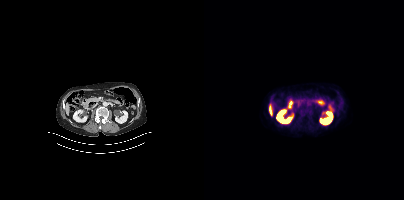
modality: PSMA PET/CT | tracer: [18F]PSMA-1007 | view: axial
Negative for PSMA-avid disease on this slice.